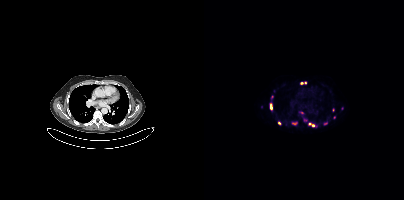
Two-panel axial: CT | PSMA PET, 68Ga-PSMA tracer.
Coordinates are pixels of the whole 404×200 image, on the PET (right) panel. PSMA-avid tumor lesion bounding boxes (partial; 1 more focus not listed):
| # | x0 | y0 | x1 | y1 |
|---|---|---|---|---|
| 1 | 270 | 104 | 272 | 109 |
| 2 | 309 | 123 | 314 | 126 |
Small PSMA-avid foci (2 to 4 PET voxels across) near (center x, center y): (302, 83); (305, 120); (325, 123); (279, 122); (305, 82); (294, 123); (333, 110); (301, 112); (334, 117).